Technique: Paired axial CT (left) and PSMA PET (right), 68Ga tracer. acquired on Siemens Biograph mCT Flow 20. slice 192 of 411.
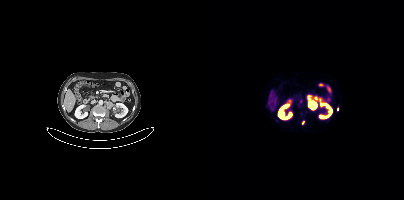
Findings: Coordinates are pixels of the whole 404×200 image, on the PET (right) panel. (showing 3 of 4 foci) PSMA-avid tumor lesion bounding box (x0, y0)-(x1, y1): (299, 99)-(302, 103). Small PSMA-avid foci (2 to 4 PET voxels across) near (center x, center y): (303, 122); (337, 109).